- Paired axial CT (left) and PSMA PET (right), 18F tracer
- PET matrix 200×200, 4.1 mm in-plane voxel size
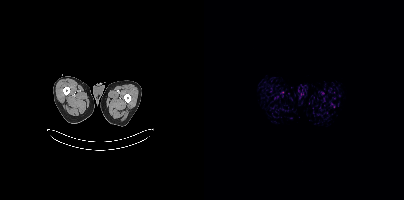
Findings: Negative for PSMA-avid disease on this slice.